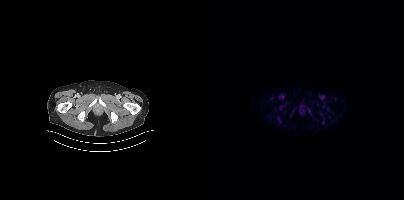
{"image_size":[404,200],"boxes_on":"pet_panel","coord_format":"x0,y0,x1,y1","psma_avid_lesions":false,"modality":"PSMA PET/CT","view":"axial","tracer":"18F-PSMA"}